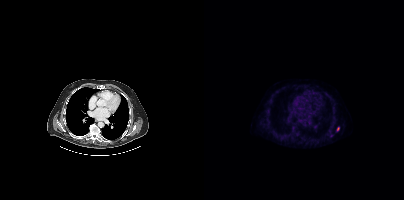
modality: PSMA PET/CT | tracer: 18F-PSMA | view: axial | PET matrix: 200×200
Coordinates are pixels of the whole 404×200 image, on the PET (right) panel. Small PSMA-avid focus (2 to 4 PET voxels across) near (center x, center y): (337, 129).